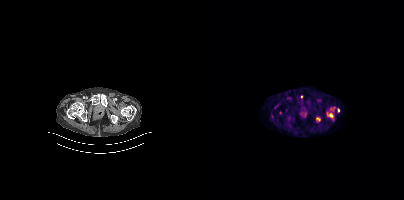
Findings: Only PSMA-avid lesion pieces thinner than 2 PET voxels on this slice (not listed).
- Paired axial CT (left) and PSMA PET (right), 18F tracer
- acquired on Siemens Biograph mCT Flow 20